modality: PSMA PET/CT | tracer: [18F]PSMA-1007 | view: axial
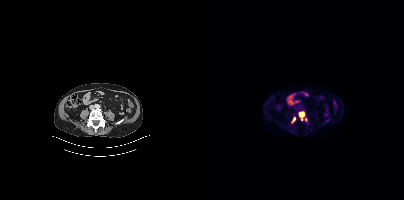
Coordinates are pixels of the whole 404×200 image, on the PET (right) panel. (showing 2 of 3 foci) PSMA-avid tumor lesion bounding box (x0, y0)-(x1, y1): (299, 112)-(304, 116). Small PSMA-avid focus (2 to 4 PET voxels across) near (center x, center y): (294, 118).